Technique: Two-panel axial: CT | PSMA PET, 18F tracer. acquired on Siemens Biograph mCT Flow 20.
Note: The head region is masked for de-identification.
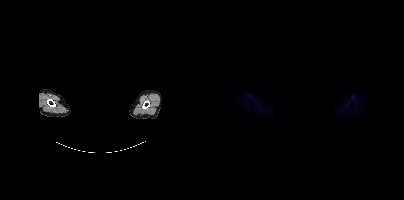
Findings: No PSMA-avid tumor lesions on this slice.